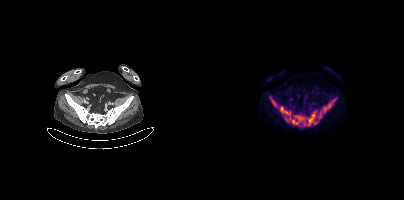
Findings: Coordinates are pixels of the whole 404×200 image, on the PET (right) panel. (showing 4 of 5 foci) PSMA-avid tumor lesion bounding boxes (x1, y1, x2, y2): x1=288 y1=114 x2=318 y2=126; x1=270 y1=97 x2=277 y2=107; x1=324 y1=104 x2=330 y2=111. Small PSMA-avid focus (2 to 4 PET voxels across) near (center x, center y): (281, 108).
Technique: Paired axial CT (left) and PSMA PET (right), 18F-PSMA tracer. PET matrix 200×200, 4.1 mm in-plane voxel size.